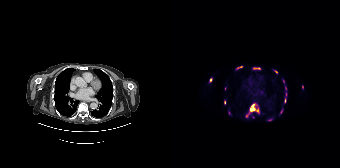
Technique: Two-panel axial: CT | PSMA PET, 18F tracer. slice 117 of 165. PET matrix 168×168, 4.1 mm in-plane voxel size.
Findings: Coordinates are pixels of the whole 340×168 image, on the PET (right) panel. (showing 10 of 14 foci) PSMA-avid tumor lesion bounding boxes (x0, y0)-(x1, y1): (246, 105)-(259, 117) / (253, 67)-(260, 69) / (236, 66)-(242, 69) / (224, 100)-(225, 104) / (284, 98)-(285, 102). Small PSMA-avid foci (2 to 4 PET voxels across) near (center x, center y): (210, 79) / (276, 72) / (302, 87) / (283, 81) / (285, 88).